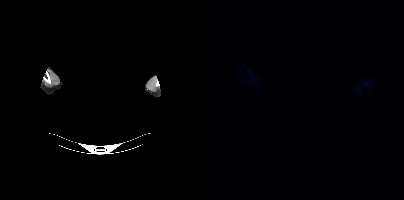
Paired axial CT (left) and PSMA PET (right), [18F]PSMA-1007 tracer. PET matrix 200×200, 4.1 mm in-plane voxel size. The face region was removed for patient privacy by blanking a rectangle over the head. Negative for PSMA-avid disease on this slice.